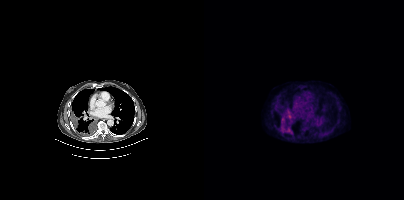
Paired axial CT (left) and PSMA PET (right), [18F]PSMA-1007 tracer. Coordinates are pixels of the whole 404×200 image, on the PET (right) panel. PSMA-avid tumor lesion bounding boxes (x0, y0)-(x1, y1): (285, 108)-(291, 115) | (281, 122)-(283, 129) | (285, 129)-(289, 132).